modality: PSMA PET/CT | tracer: 18F-PSMA | view: axial | PET matrix: 200×200
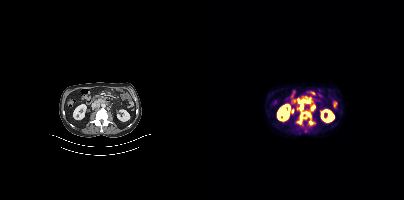
Coordinates are pixels of the whole 404×200 image, on the PET (right) panel. PSMA-avid tumor lesion bounding boxes (x1, y1, x2, y2): x1=297 y1=99 x2=311 y2=124 | x1=309 y1=120 x2=313 y2=124 | x1=311 y1=105 x2=314 y2=110.